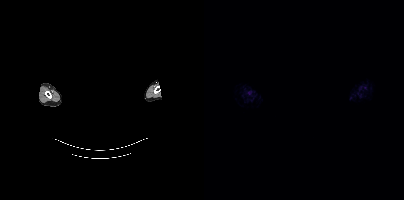
Findings: Negative for PSMA-avid disease on this slice.
Technique: Two-panel axial: CT | PSMA PET, 18F-PSMA tracer.
Note: Facial anatomy redacted by setting a rectangular region of the head to black.